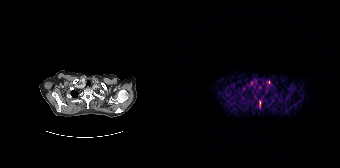
Coordinates are pixels of the whole 340×168 image, on the PET (right) panel. (showing 2 of 3 foci) PSMA-avid tumor lesion bounding boxes (x1, y1, x2, y2): x1=259 y1=101 x2=260 y2=107 / x1=268 y1=80 x2=270 y2=84.